Technique: Paired axial CT (left) and PSMA PET (right), 18F-PSMA tracer. slice position z = -800 mm.
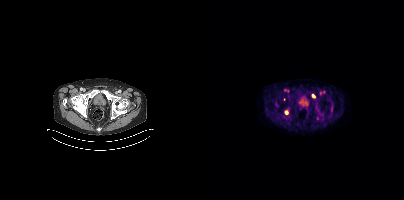
Findings: Coordinates are pixels of the whole 404×200 image, on the PET (right) panel. (showing 3 of 4 foci) Small PSMA-avid foci (2 to 4 PET voxels across) near (center x, center y): (313, 95), (286, 112), (317, 117).